Paired axial CT (left) and PSMA PET (right), [18F]PSMA-1007 tracer.
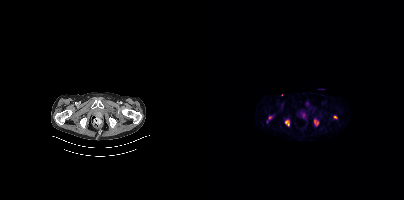
Coordinates are pixels of the whole 404×200 image, on the PET (right) panel. PSMA-avid tumor lesion bounding boxes:
| # | x0 | y0 | x1 | y1 |
|---|---|---|---|---|
| 1 | 314 | 119 | 318 | 125 |
| 2 | 285 | 120 | 289 | 125 |
Small PSMA-avid focus (2 to 4 PET voxels across) near (center x, center y): (335, 116).